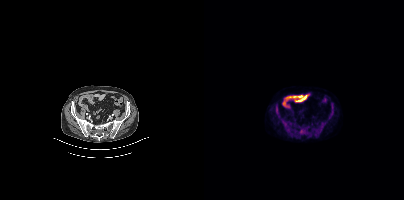
{"modality":"PSMA PET/CT","view":"axial","tracer":"18F-PSMA","image_size":[404,200],"boxes_on":"pet_panel","coord_format":"x0,y0,x1,y1","partial":true,"lesion_bboxes":[[300,130,307,134],[329,105,333,117],[282,120,287,126],[276,105,278,114]]}